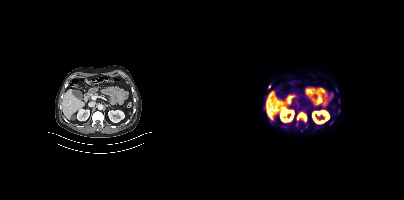
{"image_size":[404,200],"boxes_on":"pet_panel","coord_format":"x0,y0,x1,y1","partial":true,"lesion_bboxes":[[297,113,306,121]],"small_foci_centers":[[269,86]],"modality":"PSMA PET/CT","view":"axial","tracer":"18F-PSMA"}